- Two-panel axial: CT | PSMA PET, 18F tracer
- acquired on Siemens Biograph mCT Flow 20
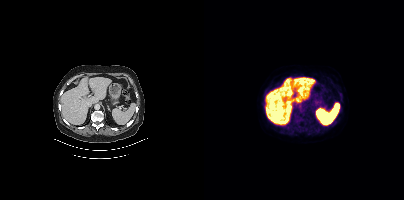
Findings: Coordinates are pixels of the whole 404×200 image, on the PET (right) panel. PSMA-avid tumor lesion bounding boxes (x0,y0,x1,y1): [297,111,304,120], [294,120,299,126]. Small PSMA-avid foci (2 to 4 PET voxels across) near (center x, center y): (305, 119), (340, 94), (340, 97).